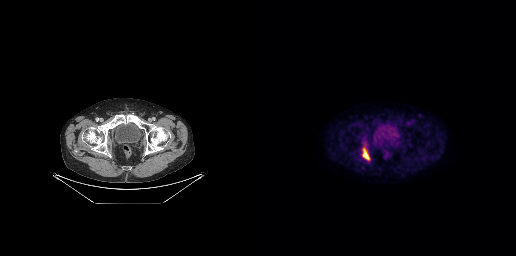
modality: PSMA PET/CT | tracer: [18F]PSMA-1007 | view: axial | PET matrix: 256×256
Coordinates are pixels of the whole 516×256 image, on the PET (right) panel. PSMA-avid tumor lesion bounding box (x1, y1, x2, y2): x1=362 y1=147 x2=370 y2=160.